Paired axial CT (left) and PSMA PET (right), 68Ga tracer. Slice position z = -1577 mm.
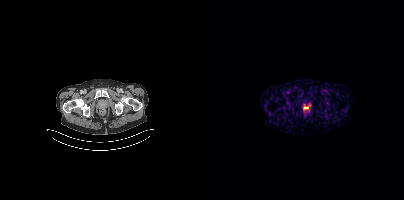
Only PSMA-avid lesion pieces thinner than 2 PET voxels on this slice (not listed).